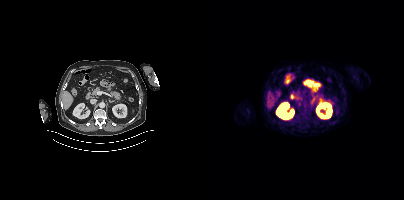
No tumor lesions annotated on this slice.